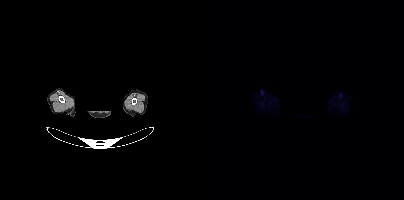
No tumor lesions annotated on this slice.
modality: PSMA PET/CT | tracer: 18F-PSMA | view: axial | redaction: face masked with black rectangle